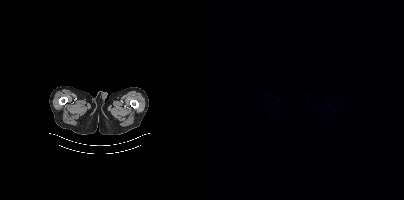
{"modality":"PSMA PET/CT","view":"axial","tracer":"18F-PSMA","image_size":[404,200],"boxes_on":"pet_panel","coord_format":"x0,y0,x1,y1","psma_avid_lesions":false}